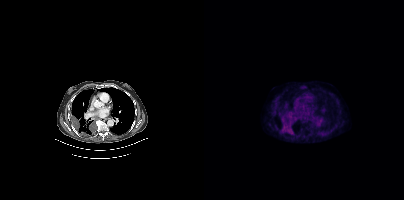
Coordinates are pixels of the whole 404×200 image, on the PET (right) panel. PSMA-avid tumor lesion bounding box (x0,y0,x1,y1): [286,128,292,133]. Small PSMA-avid focus (2 to 4 PET voxels across) near (center x, center y): (288, 113).